Two-panel axial: CT | PSMA PET, 18F-PSMA tracer. Acquired on Siemens Biograph mCT Flow 20. Slice 323 of 417.
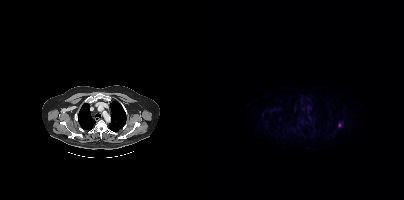
Coordinates are pixels of the whole 404×200 image, on the PET (right) panel. Small PSMA-avid focus (2 to 4 PET voxels across) near (center x, center y): (339, 125).